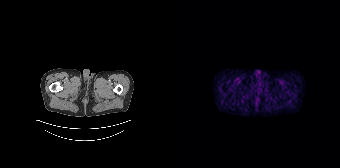
No PSMA-avid tumor lesions on this slice.